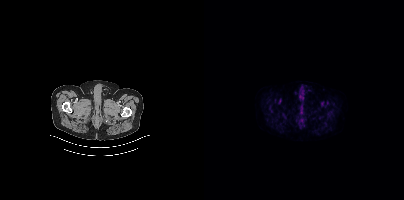
Negative for PSMA-avid disease on this slice.
modality: PSMA PET/CT | tracer: 18F | view: axial